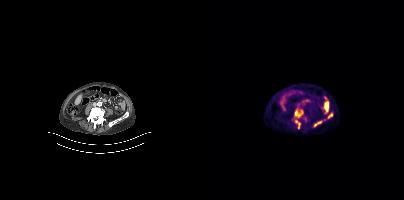
Coordinates are pixels of the whole 404×200 image, on the PET (right) panel. PSMA-avid tumor lesion bounding box (x0,y0,x1,y1): [294,109,303,128]. Small PSMA-avid focus (2 to 4 PET voxels across) near (center x, center y): (305, 119).
modality: PSMA PET/CT | tracer: 18F-PSMA | view: axial | PET matrix: 200×200